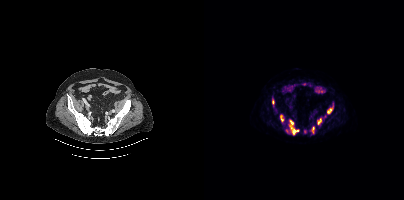
Coordinates are pixels of the whole 404×200 image, on the PET (right) panel. PSMA-avid tumor lesion bounding boxes (x1, y1, x2, y2): x1=289 y1=120 x2=299 y2=134 / x1=327 y1=105 x2=333 y2=114 / x1=317 y1=119 x2=321 y2=124 / x1=311 y1=126 x2=314 y2=133 / x1=280 y1=115 x2=283 y2=121 / x1=272 y1=99 x2=274 y2=104. Small PSMA-avid foci (2 to 4 PET voxels across) near (center x, center y): (304, 131) / (286, 130).